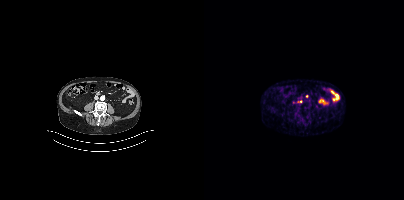
Coordinates are pixels of the whole 404×200 image, on the PET (right) panel. PSMA-avid tumor lesion bounding box (x0, y0)-(x1, y1): (298, 100)-(302, 102). Small PSMA-avid focus (2 to 4 PET voxels across) near (center x, center y): (306, 96). Two-panel axial: CT | PSMA PET, 68Ga-PSMA tracer. Slice position z = -1348 mm.